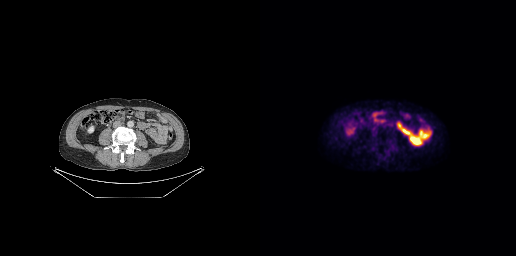
modality: PSMA PET/CT | tracer: [18F]PSMA-1007 | view: axial
No PSMA-avid tumor lesions on this slice.